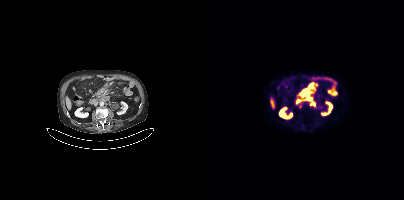
Findings: Coordinates are pixels of the whole 404×200 image, on the PET (right) panel. PSMA-avid tumor lesion bounding box (x0, y0)-(x1, y1): (302, 83)-(313, 94). Small PSMA-avid focus (2 to 4 PET voxels across) near (center x, center y): (300, 106).
- Two-panel axial: CT | PSMA PET, [18F]PSMA-1007 tracer
- acquired on Siemens Biograph mCT Flow 20
- slice position z = 124 mm
- PET matrix 200×200, 4.1 mm in-plane voxel size